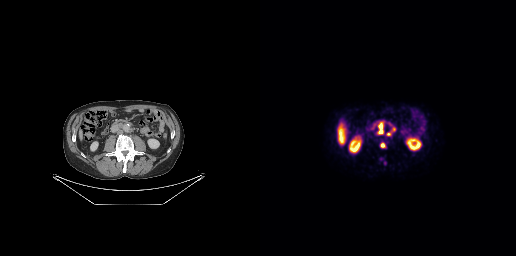
Findings: Coordinates are pixels of the whole 516×256 image, on the PET (right) panel. PSMA-avid tumor lesion bounding boxes (x1, y1, x2, y2): x1=377 y1=121 x2=383 y2=134; x1=380 y1=143 x2=385 y2=147; x1=392 y1=127 x2=395 y2=131; x1=387 y1=132 x2=391 y2=135. Small PSMA-avid foci (2 to 4 PET voxels across) near (center x, center y): (385, 163); (389, 123).
- Two-panel axial: CT | PSMA PET, [18F]PSMA-1007 tracer
- acquired on GE Discovery 690